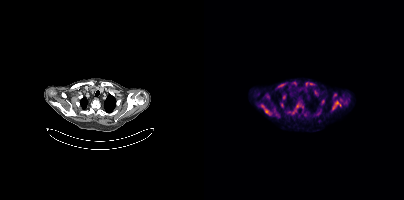
Coordinates are pixels of the whole 404×200 image, on the PET (right) panel. (showing 6 of 8 foci) PSMA-avid tumor lesion bounding boxes (x1, y1, x2, y2): x1=261 y1=105 x2=272 y2=115 | x1=332 y1=101 x2=341 y2=109 | x1=292 y1=106 x2=299 y2=113 | x1=309 y1=82 x2=314 y2=85 | x1=281 y1=83 x2=285 y2=86. Small PSMA-avid focus (2 to 4 PET voxels across) near (center x, center y): (288, 112).